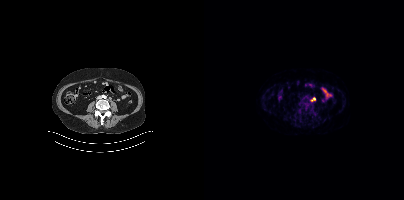
Coordinates are pixels of the whole 404×200 image, on the PET (right) panel. PSMA-avid tumor lesion bounding box (x0, y0)-(x1, y1): (311, 97)-(315, 101).